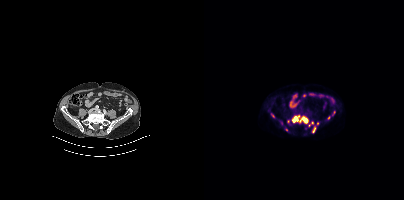
Coordinates are pixels of the whole 404×200 image, on the PET (right) panel. (showing 7 of 10 foci) PSMA-avid tumor lesion bounding boxes (x1, y1, x2, y2): x1=302 y1=117 x2=308 y2=123 / x1=292 y1=117 x2=298 y2=122 / x1=271 y1=113 x2=274 y2=117 / x1=313 y1=127 x2=315 y2=132 / x1=332 y1=111 x2=335 y2=115. Small PSMA-avid foci (2 to 4 PET voxels across) near (center x, center y): (329, 117) / (312, 122). Paired axial CT (left) and PSMA PET (right), 18F tracer. Slice position z = -794 mm. PET matrix 200×200, 4.1 mm in-plane voxel size.